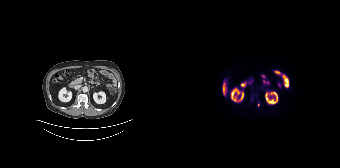
- Two-panel axial: CT | PSMA PET, 18F-PSMA tracer
Findings: Coordinates are pixels of the whole 340×168 image, on the PET (right) panel. Small PSMA-avid focus (2 to 4 PET voxels across) near (center x, center y): (258, 104).